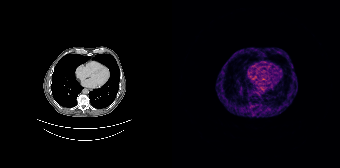
{"image_size":[340,168],"boxes_on":"pet_panel","coord_format":"x0,y0,x1,y1","psma_avid_lesions":false,"modality":"PSMA PET/CT","view":"axial","tracer":"68Ga-PSMA"}